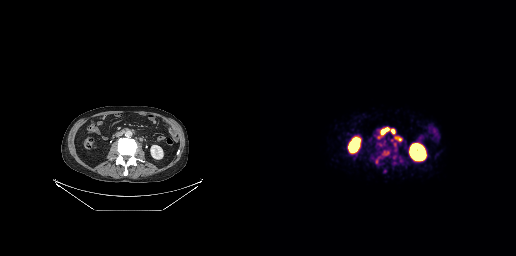
Coordinates are pixels of the whole 516×256 image, on the PET (right) panel. PSMA-avid tumor lesion bounding boxes (x0, y0)-(x1, y1): (380, 128)-(387, 134) / (395, 136)-(401, 141) / (390, 129)-(395, 134). Small PSMA-avid foci (2 to 4 PET voxels across) near (center x, center y): (394, 144) / (384, 170).